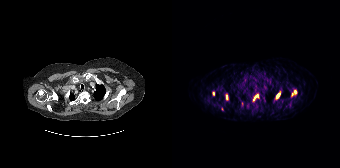
Technique: Left: CT. Right: PSMA PET, same axial level, 68Ga-PSMA tracer. slice 165 of 195.
Findings: Coordinates are pixels of the whole 340×168 image, on the PET (right) panel. (showing 5 of 6 foci) PSMA-avid tumor lesion bounding boxes (x0, y0)-(x1, y1): (275, 91)-(280, 99) | (291, 90)-(297, 96) | (253, 94)-(258, 101) | (226, 94)-(228, 100). Small PSMA-avid focus (2 to 4 PET voxels across) near (center x, center y): (213, 93).